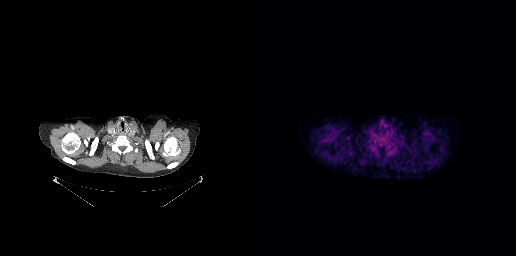
Technique: Paired axial CT (left) and PSMA PET (right), 18F-PSMA tracer. slice position z = -290 mm.
Findings: Negative for PSMA-avid disease on this slice.